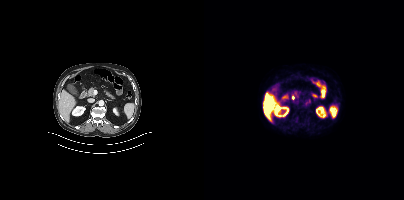
{"modality":"PSMA PET/CT","view":"axial","tracer":"18F-PSMA","image_size":[404,200],"boxes_on":"pet_panel","coord_format":"x0,y0,x1,y1","psma_avid_lesions":false}